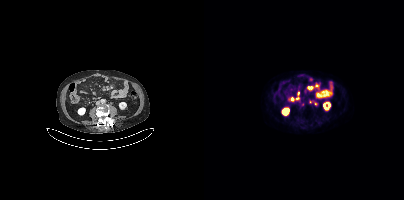
{"modality":"PSMA PET/CT","view":"axial","tracer":"[18F]PSMA-1007","image_size":[404,200],"boxes_on":"pet_panel","coord_format":"x0,y0,x1,y1","partial":true,"lesion_bboxes":[[308,86,312,89]],"small_foci_centers":[[291,98],[315,103],[297,98],[310,101]]}